Left: CT. Right: PSMA PET, same axial level, 18F tracer. Slice 39 of 263.
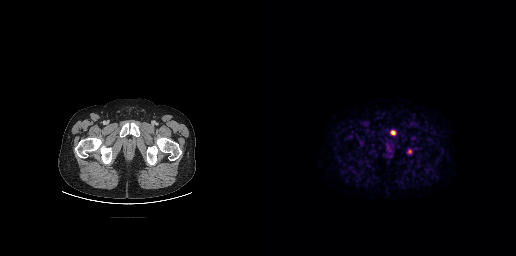
Coordinates are pixels of the whole 516×256 image, on the PET (right) panel. (showing 1 of 2 foci) PSMA-avid tumor lesion bounding box (x0,y0,x1,y1): [391,130,395,134].